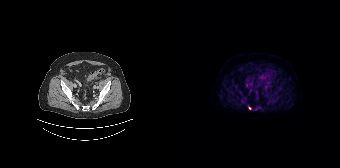
Left: CT. Right: PSMA PET, same axial level, 18F tracer. Acquired on Siemens Biograph 64-4R TruePoint. Slice 46 of 165. Coordinates are pixels of the whole 340×168 image, on the PET (right) panel. Small PSMA-avid focus (2 to 4 PET voxels across) near (center x, center y): (249, 108).